Technique: Left: CT. Right: PSMA PET, same axial level, [18F]PSMA-1007 tracer.
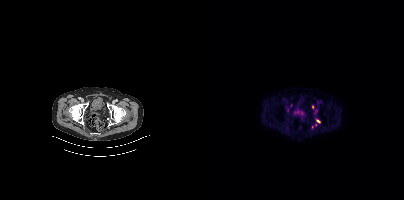
Findings: Coordinates are pixels of the whole 404×200 image, on the PET (right) panel. Small PSMA-avid foci (2 to 4 PET voxels across) near (center x, center y): (318, 121); (312, 106).